Technique: Two-panel axial: CT | PSMA PET, 18F-PSMA tracer. slice 111 of 435.
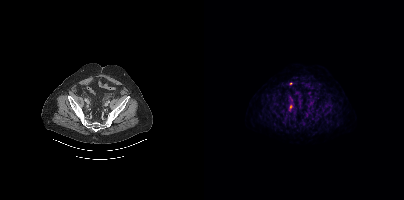
Findings: Coordinates are pixels of the whole 404×200 image, on the PET (right) panel. (showing 2 of 3 foci) PSMA-avid tumor lesion bounding box (x1, y1, x2, y2): x1=290 y1=104 x2=292 y2=109. Small PSMA-avid focus (2 to 4 PET voxels across) near (center x, center y): (291, 83).